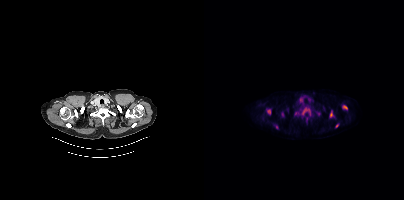
Coordinates are pixels of the whole 404×200 image, on the PET (right) panel. PSMA-avid tumor lesion bounding boxes (x1, y1, x2, y2): x1=302 y1=108 x2=310 y2=114 | x1=267 y1=109 x2=270 y2=114 | x1=330 y1=110 x2=332 y2=117 | x1=343 y1=105 x2=347 y2=109 | x1=306 y1=118 x2=308 y2=123 | x1=274 y1=125 x2=278 y2=128 | x1=281 y1=112 x2=283 y2=116. Small PSMA-avid foci (2 to 4 PET voxels across) near (center x, center y): (318, 113) | (336, 125) | (296, 113).